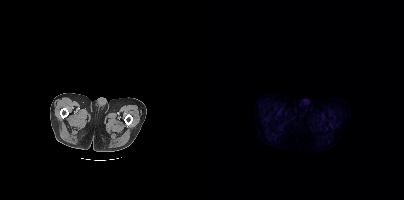
{"modality":"PSMA PET/CT","view":"axial","tracer":"[18F]PSMA-1007","image_size":[404,200],"boxes_on":"pet_panel","coord_format":"x0,y0,x1,y1","psma_avid_lesions":false}